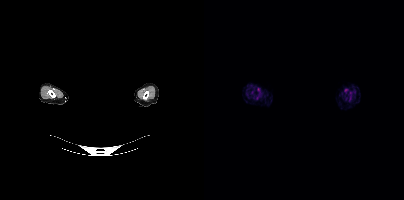
- the head region is masked for de-identification
- Paired axial CT (left) and PSMA PET (right), [18F]PSMA-1007 tracer
- acquired on Siemens Biograph mCT Flow 20
- PET matrix 200×200, 4.1 mm in-plane voxel size
Findings: No PSMA-avid tumor lesions on this slice.